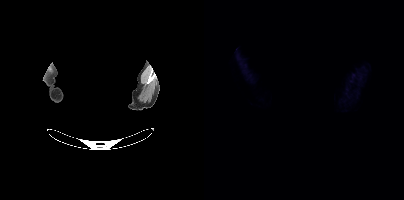
- face de-identified by blanking a block of the head
- Paired axial CT (left) and PSMA PET (right), 18F tracer
- acquired on Siemens Biograph mCT Flow 20
- slice 378 of 419
Findings: Negative for PSMA-avid disease on this slice.